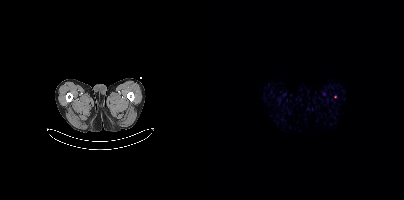
Only PSMA-avid lesion pieces thinner than 2 PET voxels on this slice (not listed).